Paired axial CT (left) and PSMA PET (right), [18F]PSMA-1007 tracer. Acquired on Siemens Biograph mCT Flow 20. Slice 160 of 403. PET matrix 200×200, 4.1 mm in-plane voxel size.
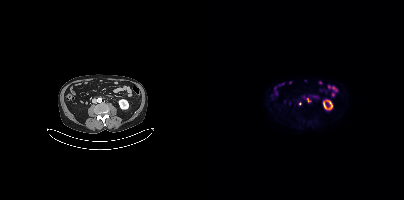
Coordinates are pixels of the whole 404×200 image, on the PET (right) panel. PSMA-avid tumor lesion bounding boxes:
| # | x0 | y0 | x1 | y1 |
|---|---|---|---|---|
| 1 | 307 | 98 | 310 | 102 |
Small PSMA-avid focus (2 to 4 PET voxels across) near (center x, center y): (300, 103).